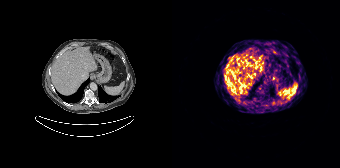
Coordinates are pixels of the whole 340×168 image, on the PET (right) panel. Small PSMA-avid focus (2 to 4 PET voxels across) near (center x, center y): (228, 57). Paired axial CT (left) and PSMA PET (right), 68Ga tracer. Acquired on Siemens Biograph 64-4R TruePoint. PET matrix 168×168, 4.1 mm in-plane voxel size.